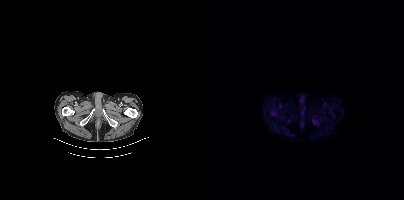
{"modality":"PSMA PET/CT","view":"axial","tracer":"18F-PSMA","image_size":[404,200],"boxes_on":"pet_panel","coord_format":"x0,y0,x1,y1","psma_avid_lesions":false}